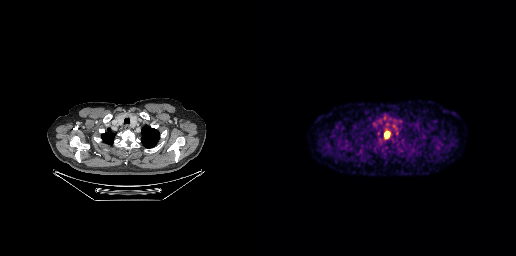
modality: PSMA PET/CT | tracer: 18F-PSMA | view: axial
Coordinates are pixels of the whole 516×256 image, on the PET (right) panel. PSMA-avid tumor lesion bounding box (x0, y0)-(x1, y1): (384, 131)-(389, 138).